Technique: Left: CT. Right: PSMA PET, same axial level, [18F]PSMA-1007 tracer.
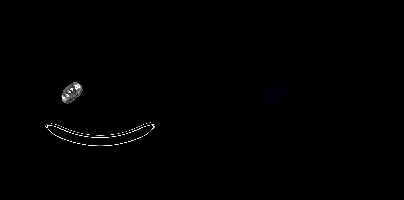
Findings: This slice has no annotated PSMA-avid lesion.